- Two-panel axial: CT | PSMA PET, 18F tracer
- slice 134 of 466
- PET matrix 200×200, 4.1 mm in-plane voxel size
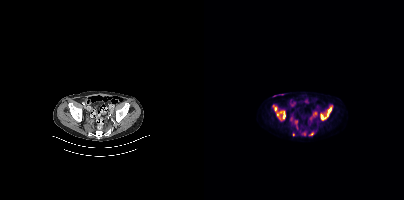
Findings: Coordinates are pixels of the whole 404×200 image, on the PET (right) panel. (showing 3 of 4 foci) PSMA-avid tumor lesion bounding boxes (x0, y0)-(x1, y1): (272, 104)-(285, 121); (320, 107)-(331, 120). Small PSMA-avid focus (2 to 4 PET voxels across) near (center x, center y): (311, 133).